Left: CT. Right: PSMA PET, same axial level, [18F]PSMA-1007 tracer. Acquired on Siemens Biograph mCT Flow 20. Slice position z = -554 mm.
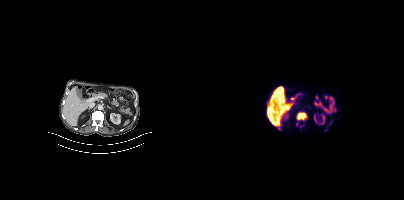
Coordinates are pixels of the whole 404×200 image, on the PET (right) panel. PSMA-avid tumor lesion bounding boxes:
| # | x0 | y0 | x1 | y1 |
|---|---|---|---|---|
| 1 | 297 | 112 | 306 | 119 |
| 2 | 276 | 126 | 280 | 129 |